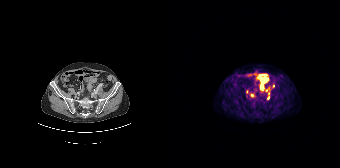
- Paired axial CT (left) and PSMA PET (right), 68Ga tracer
- acquired on Siemens Biograph 64-4R TruePoint
- PET matrix 168×168, 4.1 mm in-plane voxel size
Findings: Coordinates are pixels of the whole 340×168 image, on the PET (right) panel. (showing 6 of 7 foci) PSMA-avid tumor lesion bounding box (x0,y0,x1,y1): [261,78,268,89]. Small PSMA-avid foci (2 to 4 PET voxels across) near (center x, center y): (257, 77), (273, 85), (247, 91), (252, 95), (268, 98).